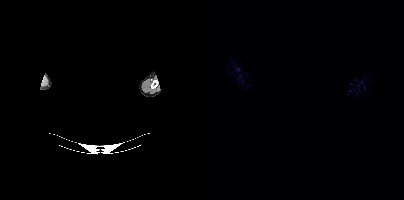
No tumor lesions annotated on this slice.
modality: PSMA PET/CT | tracer: 18F-PSMA | view: axial | PET matrix: 200×200 | de-identification: facial region redacted